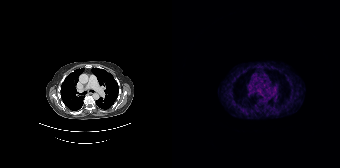
Left: CT. Right: PSMA PET, same axial level, 68Ga-PSMA tracer. Acquired on Siemens Biograph 64-4R TruePoint. PET matrix 168×168, 4.1 mm in-plane voxel size. No PSMA-avid tumor lesions on this slice.